Left: CT. Right: PSMA PET, same axial level, 68Ga-PSMA tracer. Acquired on Siemens Biograph mCT Flow 20. Slice position z = -981 mm. PET matrix 200×200, 4.1 mm in-plane voxel size.
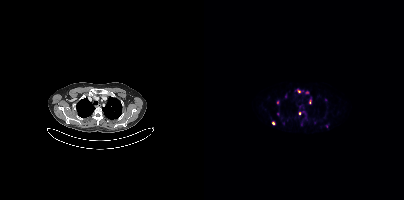
Coordinates are pixels of the whole 404×200 image, on the PET (right) panel. (showing 6 of 8 foci) Small PSMA-avid foci (2 to 4 PET voxels across) near (center x, center y): (307, 92); (299, 113); (285, 96); (277, 102); (273, 123); (298, 91).